The head region is masked for de-identification.
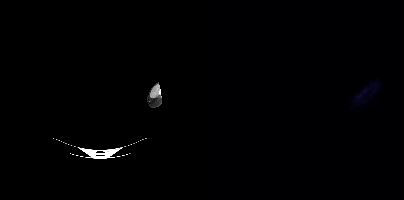
Negative for PSMA-avid disease on this slice.